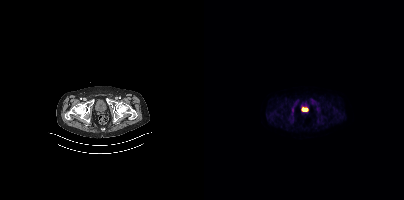
- Left: CT. Right: PSMA PET, same axial level, 18F tracer
- slice position z = -1555 mm
- PET matrix 200×200, 4.1 mm in-plane voxel size
Findings: Coordinates are pixels of the whole 404×200 image, on the PET (right) panel. PSMA-avid tumor lesion bounding box (x1, y1, x2, y2): x1=302 y1=108 x2=307 y2=110.